- facial anatomy redacted by setting a rectangular region of the head to black
- Paired axial CT (left) and PSMA PET (right), 18F tracer
- acquired on Siemens Biograph mCT Flow 20
- slice 397 of 429
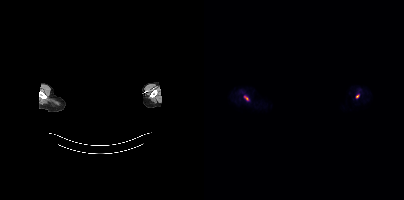
Findings: Coordinates are pixels of the whole 404×200 image, on the PET (right) panel. Small PSMA-avid foci (2 to 4 PET voxels across) near (center x, center y): (357, 96); (246, 98).